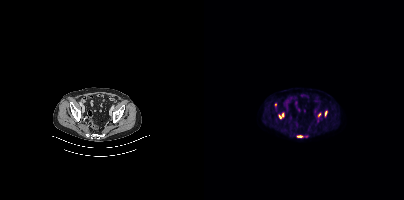
Coordinates are pixels of the whole 404×200 image, on the PET (right) panel. PSMA-avid tumor lesion bounding boxes (x0, y0)-(x1, y1): (279, 113)-(283, 118); (297, 135)-(303, 137); (325, 111)-(327, 116). Small PSMA-avid foci (2 to 4 PET voxels across) near (center x, center y): (319, 114); (275, 104).
modality: PSMA PET/CT | tracer: 18F-PSMA | view: axial